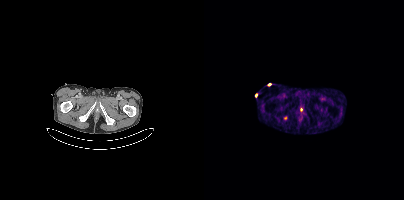
- Left: CT. Right: PSMA PET, same axial level, [68Ga]Ga-PSMA-11 tracer
- PET matrix 200×200, 4.1 mm in-plane voxel size
Findings: Coordinates are pixels of the whole 404×200 image, on the PET (right) panel. Small PSMA-avid focus (2 to 4 PET voxels across) near (center x, center y): (285, 118).